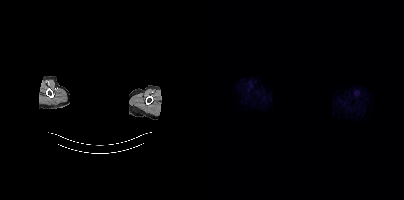
modality: PSMA PET/CT | tracer: [18F]PSMA-1007 | view: axial | redaction: head region blacked out before release
Negative for PSMA-avid disease on this slice.